Paired axial CT (left) and PSMA PET (right), 18F-PSMA tracer. Slice position z = -773 mm. PET matrix 256×256, 2.7 mm in-plane voxel size.
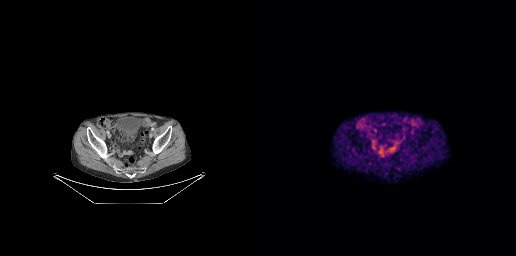
This slice has no annotated PSMA-avid lesion.